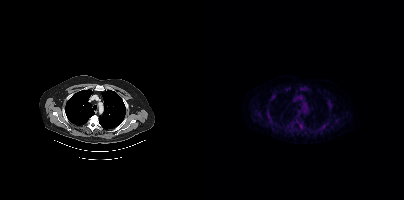
No PSMA-avid tumor lesions on this slice.